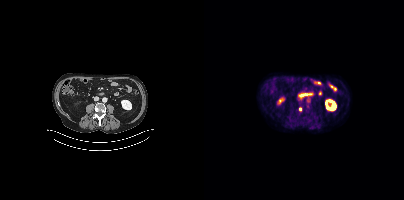
{"modality":"PSMA PET/CT","view":"axial","tracer":"18F-PSMA","image_size":[404,200],"boxes_on":"pet_panel","coord_format":"x0,y0,x1,y1","lesion_bboxes":[[299,107,301,111]]}